modality: PSMA PET/CT | tracer: 18F-PSMA | view: axial
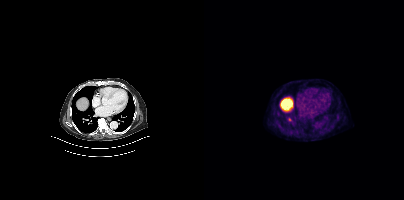
Coordinates are pixels of the whole 404×200 image, on the PET (right) panel. Small PSMA-avid focus (2 to 4 PET voxels across) near (center x, center y): (289, 119).